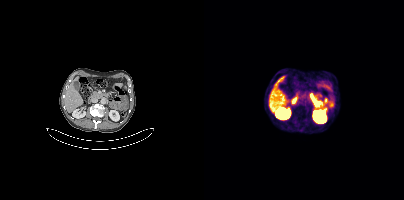
No tumor lesions annotated on this slice. Left: CT. Right: PSMA PET, same axial level, 68Ga-PSMA tracer. Acquired on Siemens Biograph mCT Flow 20. Slice position z = -631 mm.